Paired axial CT (left) and PSMA PET (right), 18F-PSMA tracer. Acquired on Siemens Biograph mCT Flow 20. Slice position z = -1006 mm. PET matrix 200×200, 4.1 mm in-plane voxel size.
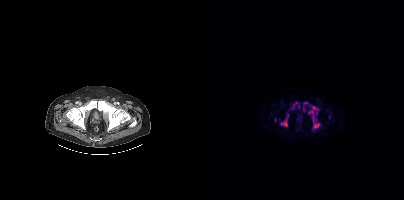
Coordinates are pixels of the whole 404×200 image, on the PET (right) panel. PSMA-avid tumor lesion bounding boxes:
| # | x0 | y0 | x1 | y1 |
|---|---|---|---|---|
| 1 | 309 | 106 | 318 | 114 |
| 2 | 281 | 118 | 287 | 126 |
| 3 | 290 | 102 | 296 | 109 |
| 4 | 313 | 123 | 319 | 128 |
| 5 | 303 | 102 | 307 | 110 |
| 6 | 311 | 116 | 315 | 120 |
Small PSMA-avid foci (2 to 4 PET voxels across) near (center x, center y): (275, 119); (287, 114).